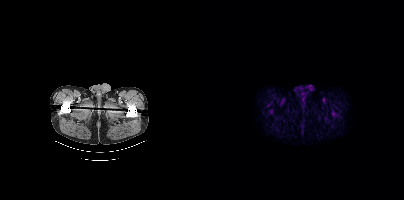
Findings: No tumor lesions annotated on this slice.
- Paired axial CT (left) and PSMA PET (right), 18F-PSMA tracer
- slice 26 of 438
- PET matrix 200×200, 4.1 mm in-plane voxel size